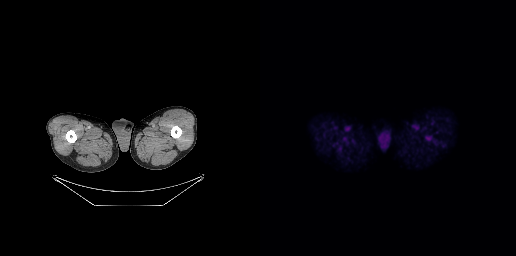
This slice has no annotated PSMA-avid lesion.